- Two-panel axial: CT | PSMA PET, [18F]PSMA-1007 tracer
- acquired on Siemens Biograph mCT Flow 20
- slice position z = -936 mm
- PET matrix 200×200, 4.1 mm in-plane voxel size
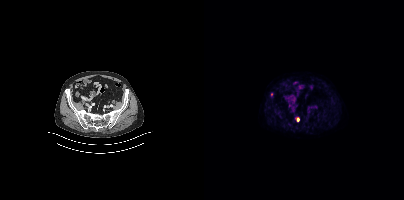
Findings: Coordinates are pixels of the whole 404×200 image, on the PET (right) panel. PSMA-avid tumor lesion bounding box (x0, y0)-(x1, y1): (296, 117)-(299, 121). Small PSMA-avid focus (2 to 4 PET voxels across) near (center x, center y): (271, 94).